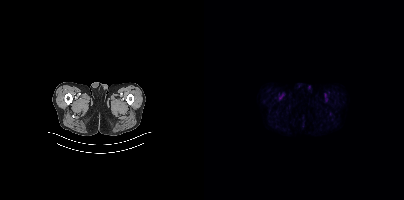
Left: CT. Right: PSMA PET, same axial level, [18F]PSMA-1007 tracer. Slice position z = -1118 mm. This slice has no annotated PSMA-avid lesion.